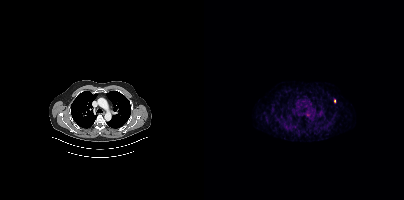
modality: PSMA PET/CT | tracer: 68Ga | view: axial | PET matrix: 200×200
Coordinates are pixels of the whole 404×200 image, on the PET (right) panel. Small PSMA-avid focus (2 to 4 PET voxels across) near (center x, center y): (334, 101).